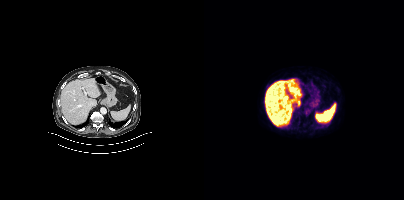
This slice has no annotated PSMA-avid lesion.